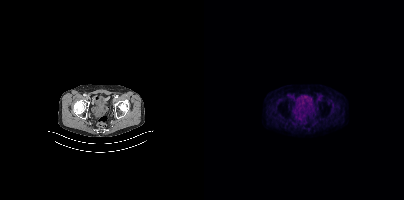
This slice has no annotated PSMA-avid lesion.